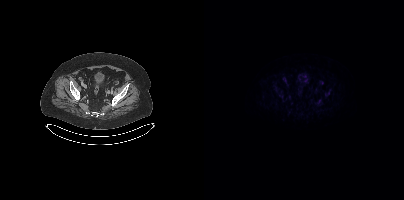
{"modality":"PSMA PET/CT","view":"axial","tracer":"18F","image_size":[404,200],"boxes_on":"pet_panel","coord_format":"x0,y0,x1,y1","lesion_bboxes":[],"small_foci_centers":[[325,94]]}